Paired axial CT (left) and PSMA PET (right), [18F]PSMA-1007 tracer. Acquired on Siemens Biograph mCT Flow 20. Slice position z = -1494 mm. PET matrix 200×200, 4.1 mm in-plane voxel size.
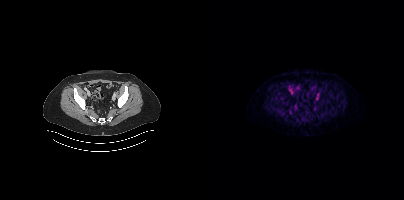
This slice has no annotated PSMA-avid lesion.